Two-panel axial: CT | PSMA PET, 18F-PSMA tracer. Acquired on Siemens Biograph mCT Flow 20. Slice 70 of 413.
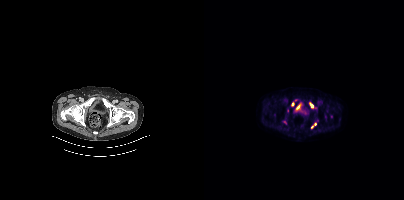
Coordinates are pixels of the whole 404×200 image, on the PET (right) panel. PSMA-avid tumor lesion bounding boxes:
| # | x0 | y0 | x1 | y1 |
|---|---|---|---|---|
| 1 | 309 | 102 | 313 | 107 |
| 2 | 311 | 123 | 316 | 128 |
| 3 | 291 | 102 | 294 | 106 |